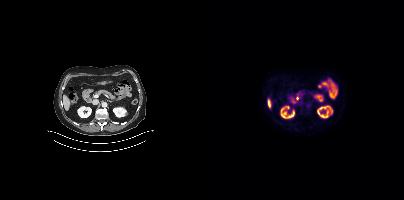
No PSMA-avid tumor lesions on this slice.